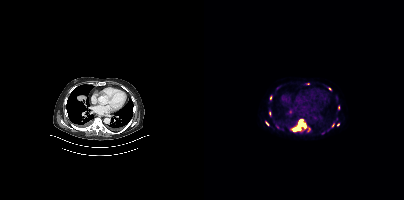
Coordinates are pixels of the whole 404×200 image, on the PET (right) panel. PSMA-avid tumor lesion bounding boxes (x0,y0,x1,y1): [290,118,310,132], [332,123,334,127]. Small PSMA-avid foci (2 to 4 PET voxels across) near (center x, center y): (338, 124), (270, 97), (338, 107), (269, 113), (308, 83), (330, 88), (267, 123).